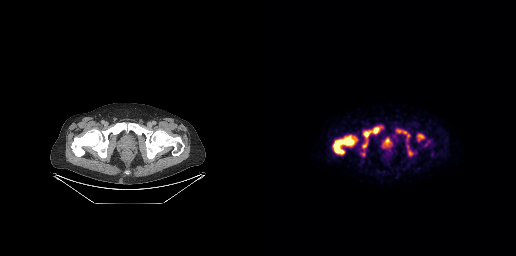
Coordinates are pixels of the whole 516×256 image, on the PET (right) panel. PSMA-avid tumor lesion bounding boxes (x0, y0)-(x1, y1): (333, 135)-(357, 154) / (362, 126)-(382, 148) / (396, 129)-(410, 140) / (417, 133)-(424, 141) / (407, 145)-(413, 156) / (385, 140)-(389, 144). Small PSMA-avid focus (2 to 4 PET voxels across) near (center x, center y): (363, 154).